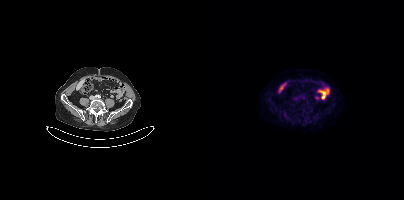
This slice has no annotated PSMA-avid lesion. Left: CT. Right: PSMA PET, same axial level, [18F]PSMA-1007 tracer. Acquired on Siemens Biograph mCT Flow 20. PET matrix 200×200, 4.1 mm in-plane voxel size.